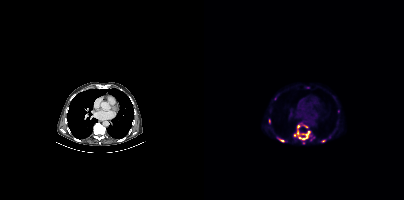
{"modality":"PSMA PET/CT","view":"axial","tracer":"18F","image_size":[404,200],"boxes_on":"pet_panel","coord_format":"x0,y0,x1,y1","partial":true,"lesion_bboxes":[[302,131,310,140],[297,131,301,138],[297,124,300,128],[303,125,308,127],[280,140,284,141]],"small_foci_centers":[[323,141],[269,120],[294,135],[303,142]]}